Two-panel axial: CT | PSMA PET, 68Ga tracer. Slice 46 of 405. PET matrix 200×200, 4.1 mm in-plane voxel size.
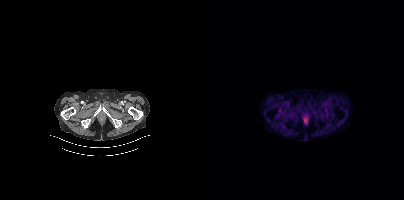
No tumor lesions annotated on this slice.